modality: PSMA PET/CT | tracer: 68Ga | view: axial | PET matrix: 168×168
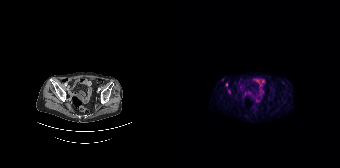
Coordinates are pixels of the whole 340×168 image, on the PET (right) panel. Small PSMA-avid foci (2 to 4 PET voxels across) near (center x, center y): (222, 79) / (226, 84).